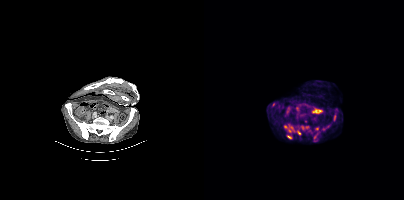
{"modality":"PSMA PET/CT","view":"axial","tracer":"[18F]PSMA-1007","image_size":[404,200],"boxes_on":"pet_panel","coord_format":"x0,y0,x1,y1","lesion_bboxes":[[289,127,301,135],[324,125,329,130],[287,136,292,138],[334,115,336,120],[314,134,317,138]],"small_foci_centers":[[273,104],[316,128],[307,127],[302,127],[285,126]]}